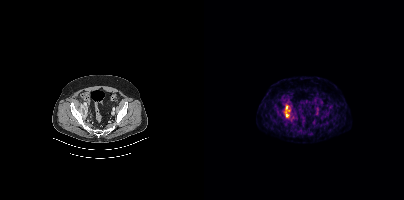
Coordinates are pixels of the whole 404×200 image, on the PET (right) panel. PSMA-avid tumor lesion bounding box (x0, y0)-(x1, y1): (284, 104)-(290, 118).